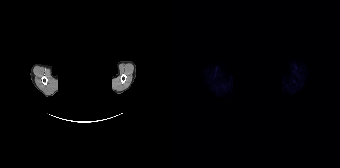
Head region blanked for anonymization (face removed). Two-panel axial: CT | PSMA PET, 18F-PSMA tracer. PET matrix 168×168, 4.1 mm in-plane voxel size. Only PSMA-avid lesion pieces thinner than 2 PET voxels on this slice (not listed).